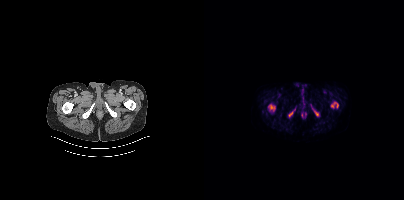
Coordinates are pixels of the whole 404×200 image, on the PET (right) panel. (showing 4 of 5 foci) PSMA-avid tumor lesion bounding boxes (x0,y0,x1,y1): [268,104,275,111]; [288,106,296,117]; [331,102,338,107]; [314,111,318,115].